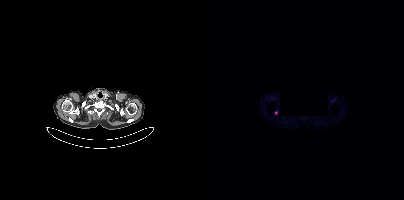
Coordinates are pixels of the whole 404×200 image, on the PET (right) panel. Small PSMA-avid focus (2 to 4 PET voxels across) near (center x, center y): (276, 112).
modality: PSMA PET/CT | tracer: 18F-PSMA | view: axial | deidentification: region redacted